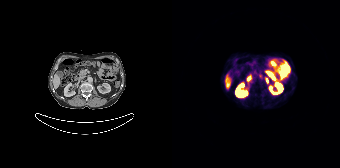
Two-panel axial: CT | PSMA PET, 68Ga-PSMA tracer. Acquired on Siemens Biograph 64-4R TruePoint. Slice position z = -1303 mm. Coordinates are pixels of the whole 340×168 image, on the PET (right) panel. Small PSMA-avid focus (2 to 4 PET voxels across) near (center x, center y): (267, 79).